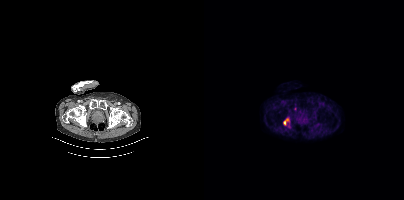
Coordinates are pixels of the whole 404×200 image, on the PET (right) panel. PSMA-avid tumor lesion bounding box (x1, y1, x2, y2): x1=283 y1=118 x2=289 y2=125. Small PSMA-avid focus (2 to 4 PET voxels across) near (center x, center y): (295, 108).